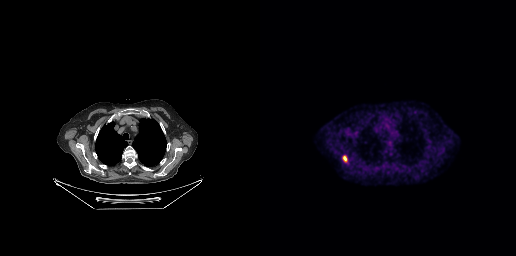
Coordinates are pixels of the whole 516×256 image, on the PET (right) panel. PSMA-avid tumor lesion bounding box (x0,y0,x1,y1): [343,156,346,161]. Two-panel axial: CT | PSMA PET, [18F]PSMA-1007 tracer.